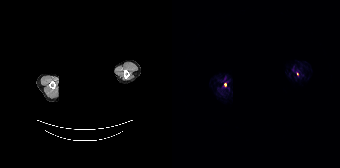
An anonymization step blacked out a rectangle over the head in this scan.
Coordinates are pixels of the whole 340×168 image, on the PET (right) panel. Small PSMA-avid focus (2 to 4 PET voxels across) near (center x, center y): (297, 73).